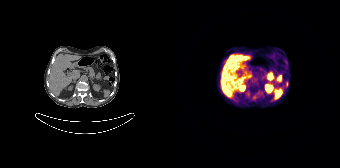
Paired axial CT (left) and PSMA PET (right), 68Ga tracer. Acquired on Siemens Biograph 64-4R TruePoint. PET matrix 168×168, 4.1 mm in-plane voxel size. Coordinates are pixels of the whole 340×168 image, on the PET (right) panel. (showing 1 of 3 foci) PSMA-avid tumor lesion bounding box (x1, y1, x2, y2): x1=286 y1=82 x2=288 y2=86.